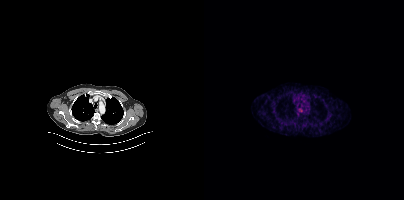
Paired axial CT (left) and PSMA PET (right), 68Ga-PSMA tracer. Acquired on Siemens Biograph mCT Flow 20. Slice position z = -968 mm. This slice has no annotated PSMA-avid lesion.